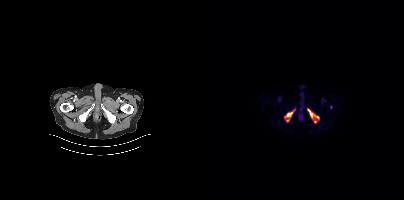
{"modality":"PSMA PET/CT","view":"axial","tracer":"[18F]PSMA-1007","image_size":[404,200],"boxes_on":"pet_panel","coord_format":"x0,y0,x1,y1","partial":true,"lesion_bboxes":[[307,109,319,123],[285,109,295,121]]}